modality: PSMA PET/CT | tracer: 18F-PSMA | view: axial
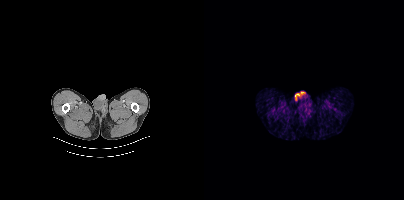
Negative for PSMA-avid disease on this slice.